Left: CT. Right: PSMA PET, same axial level, 68Ga tracer. Acquired on GE Discovery 690. Slice 96 of 263. PET matrix 256×256, 2.7 mm in-plane voxel size.
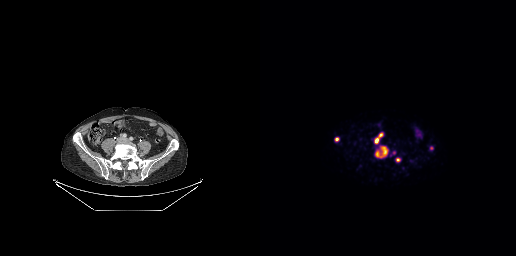
Coordinates are pixels of the whole 516×256 image, on the PET (right) panel. PSMA-avid tumor lesion bounding boxes (x0, y0)-(x1, y1): (375, 146)-(387, 157) / (335, 137)-(339, 141) / (430, 146)-(433, 150) / (375, 139)-(377, 143). Small PSMA-avid foci (2 to 4 PET voxels across) near (center x, center y): (397, 159) / (393, 152) / (380, 134).